- Paired axial CT (left) and PSMA PET (right), 18F tracer
- acquired on Siemens Biograph mCT Flow 20
- slice 236 of 389
- PET matrix 200×200, 4.1 mm in-plane voxel size
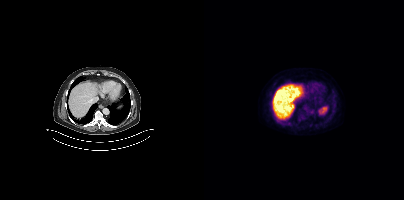
Findings: No tumor lesions annotated on this slice.